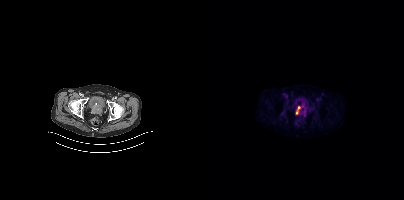
{"image_size":[404,200],"boxes_on":"pet_panel","coord_format":"x0,y0,x1,y1","lesion_bboxes":[[296,106,300,114]],"modality":"PSMA PET/CT","view":"axial","tracer":"18F"}